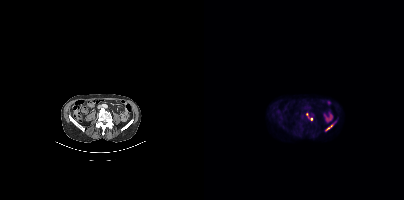
Coordinates are pixels of the whole 404×200 image, on the PET (right) panel. (showing 2 of 4 foci) Small PSMA-avid foci (2 to 4 PET voxels across) near (center x, center y): (331, 125); (328, 127). Left: CT. Right: PSMA PET, same axial level, 18F-PSMA tracer. Slice 147 of 435.